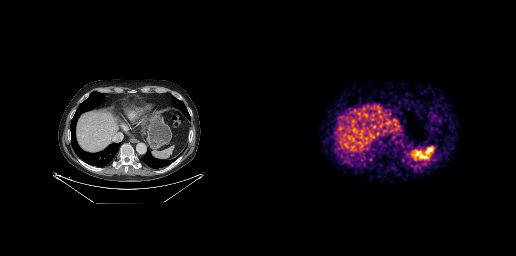
Left: CT. Right: PSMA PET, same axial level, 68Ga-PSMA tracer. Acquired on GE Discovery 690. PET matrix 256×256, 2.7 mm in-plane voxel size. Coordinates are pixels of the whole 516×256 image, on the PET (right) panel. PSMA-avid tumor lesion bounding box (x0, y0)-(x1, y1): (426, 150)-(431, 155).